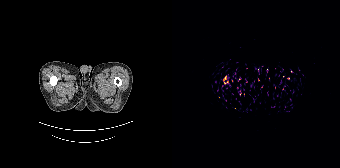
{"image_size":[340,168],"boxes_on":"pet_panel","coord_format":"x0,y0,x1,y1","partial":true,"lesion_bboxes":[[223,75,228,84]],"modality":"PSMA PET/CT","view":"axial","tracer":"18F"}